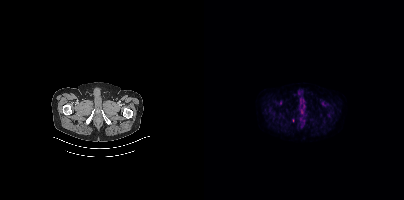
Only PSMA-avid lesion pieces thinner than 2 PET voxels on this slice (not listed).
modality: PSMA PET/CT | tracer: 18F-PSMA | view: axial